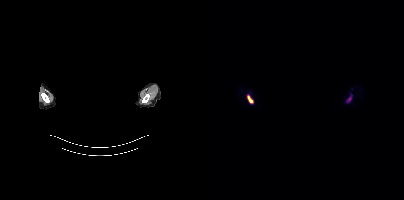
Coordinates are pixels of the whole 404×200 image, on the PET (right) panel. PSMA-avid tumor lesion bounding boxes (x0,y0,x1,y1): [247,95,253,103] [347,96,351,101].
Facial anatomy redacted by setting a rectangular region of the head to black.